modality: PSMA PET/CT | tracer: 18F-PSMA | view: axial
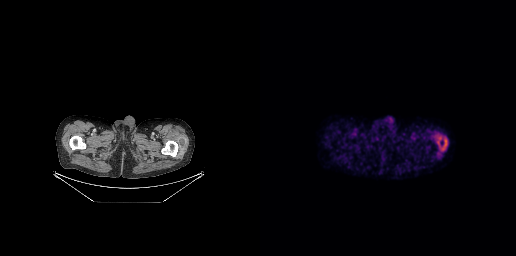
Negative for PSMA-avid disease on this slice.